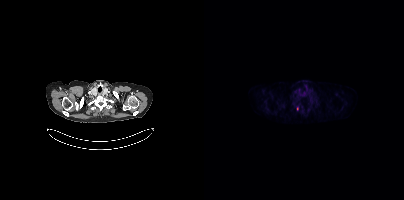
Coordinates are pixels of the whole 404×200 image, on the PET (right) panel. Small PSMA-avid focus (2 to 4 PET voxels across) near (center x, center y): (297, 108).